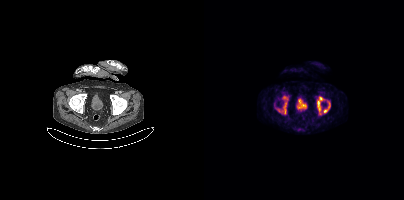
{"modality":"PSMA PET/CT","view":"axial","tracer":"18F","image_size":[404,200],"boxes_on":"pet_panel","coord_format":"x0,y0,x1,y1","partial":true,"lesion_bboxes":[[282,95,288,114],[317,97,323,114],[323,102,330,112]],"small_foci_centers":[[279,110]]}